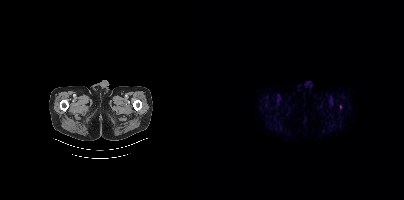
Findings: Coordinates are pixels of the whole 404×200 image, on the PET (right) panel. Small PSMA-avid focus (2 to 4 PET voxels across) near (center x, center y): (340, 106).
Technique: Two-panel axial: CT | PSMA PET, 18F tracer. PET matrix 200×200, 4.1 mm in-plane voxel size.